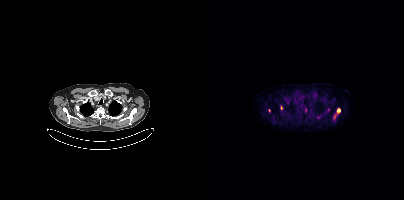
Findings: Coordinates are pixels of the whole 404×200 image, on the PET (right) panel. PSMA-avid tumor lesion bounding box (x0,y0,x1,y1): [333,108,340,119]. Small PSMA-avid foci (2 to 4 PET voxels across) near (center x, center y): (281, 107); (287, 102); (269, 110); (327, 110); (315, 94); (305, 110).
- Paired axial CT (left) and PSMA PET (right), 18F-PSMA tracer
- acquired on Siemens Biograph mCT Flow 20
- slice position z = -952 mm